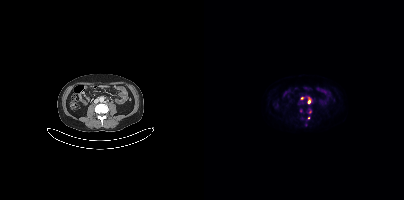
{"image_size":[404,200],"boxes_on":"pet_panel","coord_format":"x0,y0,x1,y1","partial":true,"lesion_bboxes":[],"small_foci_centers":[[309,99],[302,98],[310,111],[308,118]],"modality":"PSMA PET/CT","view":"axial","tracer":"18F"}